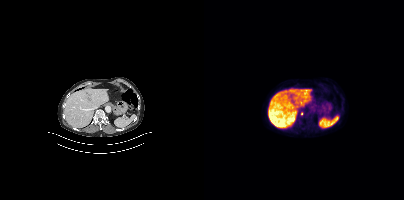
Coordinates are pixels of the whole 404×200 image, on the PET (right) panel. Small PSMA-avid focus (2 to 4 PET voxels across) near (center x, center y): (301, 113). Paired axial CT (left) and PSMA PET (right), 18F tracer. PET matrix 200×200, 4.1 mm in-plane voxel size.